Two-panel axial: CT | PSMA PET, [18F]PSMA-1007 tracer. Slice 249 of 395.
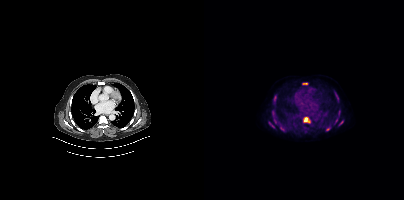
Coordinates are pixels of the whole 404×200 image, on the PET (right) panel. (showing 10 of 13 foci) PSMA-avid tumor lesion bounding boxes (x0,y0,x1,y1): [303,117,310,122], [326,126,330,131], [273,115,276,119], [282,127,285,131], [339,120,343,125], [274,96,276,101], [302,83,307,84], [335,118,337,123], [269,122,274,127]. Small PSMA-avid focus (2 to 4 PET voxels across) near (center x, center y): (273, 111).